modality: PSMA PET/CT | tracer: 18F-PSMA | view: axial
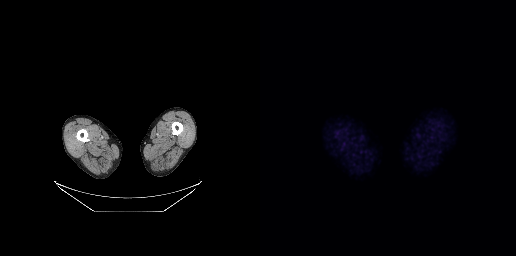
No tumor lesions annotated on this slice.